Paired axial CT (left) and PSMA PET (right), 68Ga tracer.
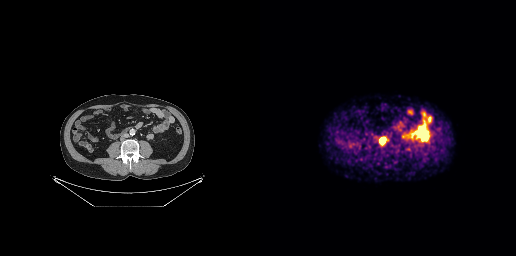
Coordinates are pixels of the whole 516×256 image, on the PET (right) panel. PSMA-avid tumor lesion bounding boxes:
| # | x0 | y0 | x1 | y1 |
|---|---|---|---|---|
| 1 | 379 | 137 | 386 | 145 |